modality: PSMA PET/CT | tracer: [18F]PSMA-1007 | view: axial
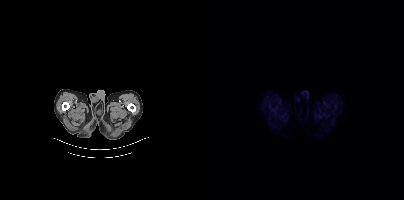
No tumor lesions annotated on this slice.